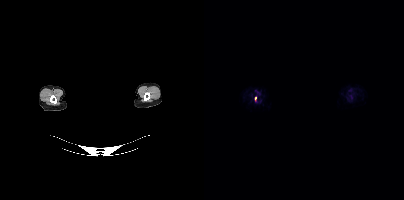
Negative for PSMA-avid disease on this slice.
An anonymization step blacked out a rectangle over the head in this scan.